Left: CT. Right: PSMA PET, same axial level, [18F]PSMA-1007 tracer. Slice 104 of 263.
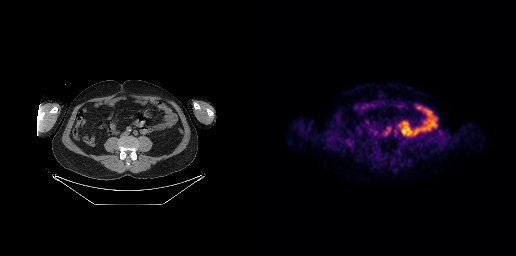
No PSMA-avid tumor lesions on this slice.